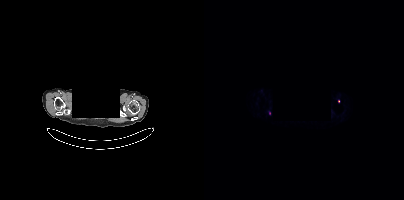
modality: PSMA PET/CT | tracer: 68Ga | view: axial | deidentification: rectangular block over head set to black
Coordinates are pixels of the whole 404×200 image, on the PET (right) panel. Small PSMA-avid foci (2 to 4 PET voxels across) near (center x, center y): (269, 113) / (338, 101).